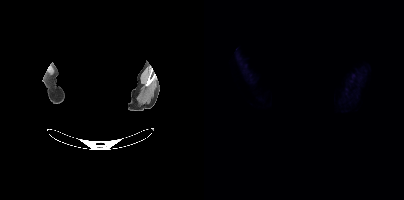
This slice has no annotated PSMA-avid lesion.
redaction: rectangular block over head set to black | modality: PSMA PET/CT | tracer: 18F | view: axial | PET matrix: 200×200